- Two-panel axial: CT | PSMA PET, 18F tracer
- slice position z = -328 mm
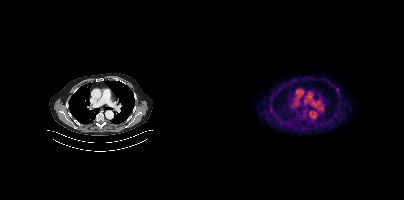
Findings: Coordinates are pixels of the whole 404×200 image, on the PET (right) panel. Small PSMA-avid focus (2 to 4 PET voxels across) near (center x, center y): (337, 90).